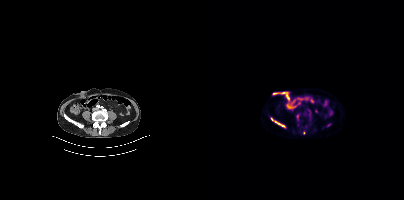
Left: CT. Right: PSMA PET, same axial level, 18F tracer. Slice position z = -698 mm. Coordinates are pixels of the whole 404×200 image, on the PET (right) panel. (showing 1 of 2 foci) PSMA-avid tumor lesion bounding box (x0, y0)-(x1, y1): (271, 117)-(285, 127).